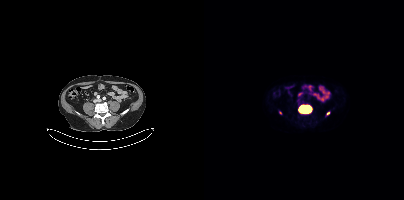
{"modality":"PSMA PET/CT","view":"axial","tracer":"18F","image_size":[404,200],"boxes_on":"pet_panel","coord_format":"x0,y0,x1,y1","partial":true,"lesion_bboxes":[[298,104,312,113]],"small_foci_centers":[[328,113]]}